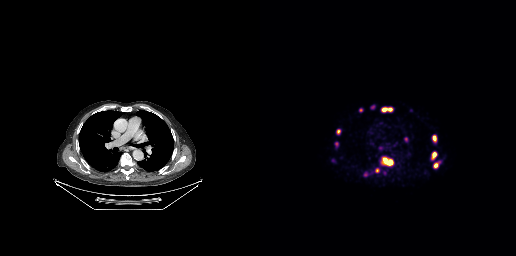
{"modality":"PSMA PET/CT","view":"axial","tracer":"[68Ga]Ga-PSMA-11","image_size":[516,256],"boxes_on":"pet_panel","coord_format":"x0,y0,x1,y1","lesion_bboxes":[[432,135,436,141],[432,152,436,158],[382,108,388,111],[383,158,387,163],[388,160,392,165],[434,163,437,167],[359,108,362,112],[337,129,340,133],[405,137,407,141]],"small_foci_centers":[[336,143],[376,170],[380,148],[390,109]]}